Technique: Two-panel axial: CT | PSMA PET, 18F-PSMA tracer. acquired on Siemens Biograph mCT Flow 20.
Note: De-identified by setting a box covering the face to black before release.
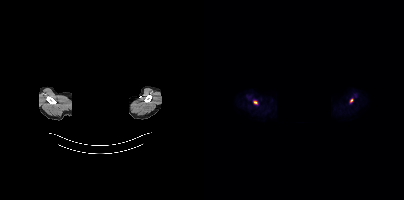
Findings: Coordinates are pixels of the whole 404×200 image, on the PET (right) panel. Small PSMA-avid foci (2 to 4 PET voxels across) near (center x, center y): (255, 102) / (351, 100).